Paired axial CT (left) and PSMA PET (right), 18F tracer. Slice 218 of 299. PET matrix 256×256, 2.7 mm in-plane voxel size.
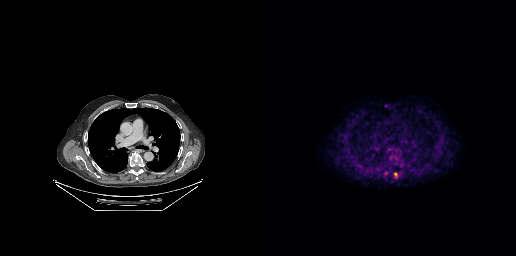
Coordinates are pixels of the whole 516×256 image, on the PET (right) panel. Small PSMA-avid focus (2 to 4 PET voxels across) near (center x, center y): (395, 173).